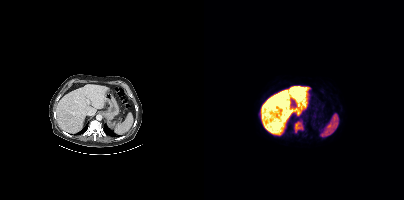
- Paired axial CT (left) and PSMA PET (right), 18F-PSMA tracer
- acquired on Siemens Biograph mCT Flow 20
Findings: Coordinates are pixels of the whole 404×200 image, on the PET (right) panel. PSMA-avid tumor lesion bounding box (x0, y0)-(x1, y1): (294, 121)-(303, 132).